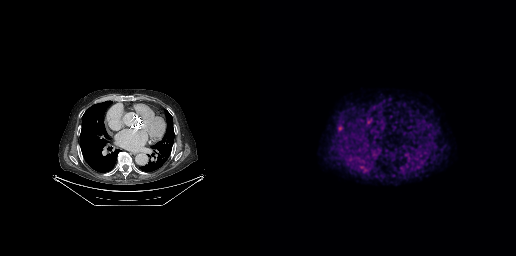
modality: PSMA PET/CT | tracer: [18F]PSMA-1007 | view: axial | PET matrix: 256×256
Coordinates are pixels of the whole 516×256 image, on the PET (right) panel. Small PSMA-avid focus (2 to 4 PET voxels across) near (center x, center y): (340, 128).